Two-panel axial: CT | PSMA PET, [68Ga]Ga-PSMA-11 tracer. Slice 190 of 195. PET matrix 168×168, 4.1 mm in-plane voxel size. A rectangular block over the head has been blanked out for de-identification.
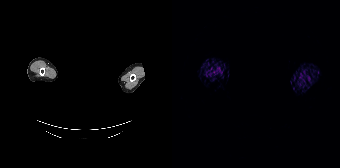
This slice has no annotated PSMA-avid lesion.